modality: PSMA PET/CT | tracer: 18F | view: axial
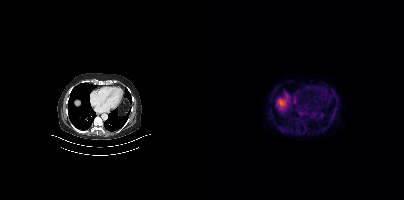
No PSMA-avid tumor lesions on this slice.